Left: CT. Right: PSMA PET, same axial level, 18F-PSMA tracer. Slice position z = -1136 mm. PET matrix 200×200, 4.1 mm in-plane voxel size.
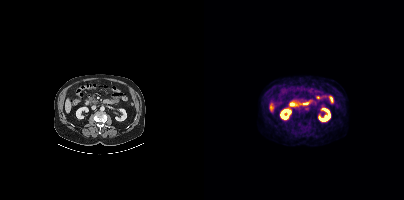
This slice has no annotated PSMA-avid lesion.